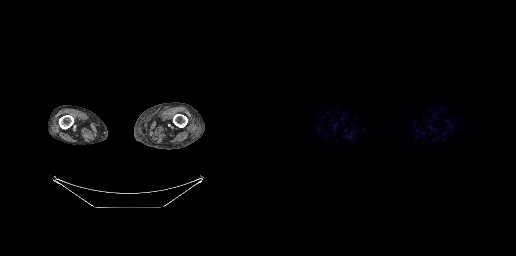
modality: PSMA PET/CT | tracer: 18F | view: axial | PET matrix: 256×256
No PSMA-avid tumor lesions on this slice.